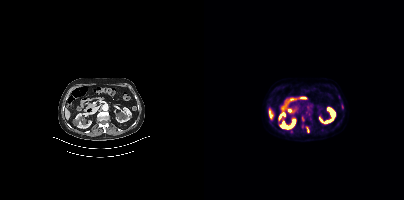
Paired axial CT (left) and PSMA PET (right), [18F]PSMA-1007 tracer. Slice 192 of 407. PET matrix 200×200, 4.1 mm in-plane voxel size.
Coordinates are pixels of the whole 404×200 image, on the PET (right) panel. PSMA-avid tumor lesion bounding boxes (partial; 1 more focus not listed):
| # | x0 | y0 | x1 | y1 |
|---|---|---|---|---|
| 1 | 306 | 126 | 309 | 132 |
Small PSMA-avid foci (2 to 4 PET voxels across) near (center x, center y): (342, 106); (302, 118); (302, 126); (291, 132).